Two-panel axial: CT | PSMA PET, [18F]PSMA-1007 tracer. Acquired on Siemens Biograph mCT Flow 20. Slice 201 of 435.
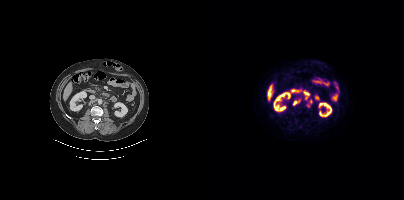
Coordinates are pixels of the whole 404×200 image, on the PET (right) panel. PSMA-avid tumor lesion bounding boxes (x1, y1, x2, y2): x1=306 y1=100 x2=312 y2=107; x1=293 y1=98 x2=300 y2=104. Small PSMA-avid focus (2 to 4 PET voxels across) near (center x, center y): (307, 97).